Two-panel axial: CT | PSMA PET, 18F tracer.
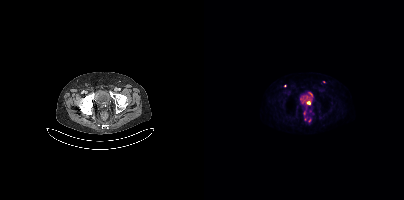
Coordinates are pixels of the whole 404×200 image, on the PET (right) panel. (showing 2 of 5 foci) Small PSMA-avid foci (2 to 4 PET voxels across) near (center x, center y): (323, 81) | (284, 85).